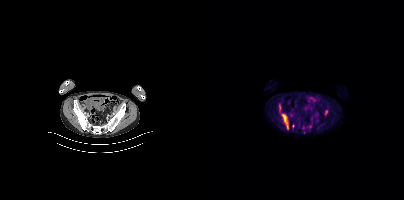
{"modality":"PSMA PET/CT","view":"axial","tracer":"[18F]PSMA-1007","image_size":[404,200],"boxes_on":"pet_panel","coord_format":"x0,y0,x1,y1","partial":true,"lesion_bboxes":[[286,123,288,129],[279,104,280,108]],"small_foci_centers":[[326,112],[292,126],[284,117]]}